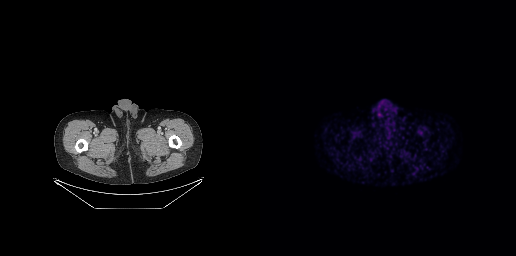
No PSMA-avid tumor lesions on this slice.
modality: PSMA PET/CT | tracer: 68Ga | view: axial